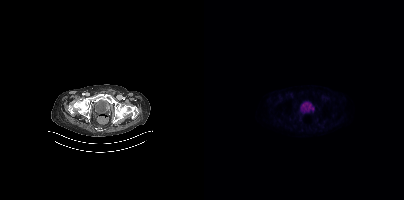
Paired axial CT (left) and PSMA PET (right), 18F-PSMA tracer. Slice position z = -972 mm. Coordinates are pixels of the whole 404×200 image, on the PET (right) panel. Small PSMA-avid focus (2 to 4 PET voxels across) near (center x, center y): (312, 108).